- Left: CT. Right: PSMA PET, same axial level, 18F tracer
- slice 249 of 423
- PET matrix 200×200, 4.1 mm in-plane voxel size
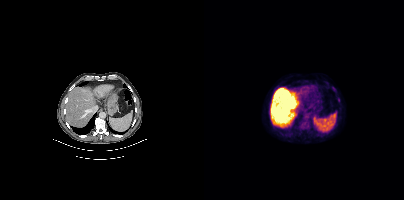
Findings: No PSMA-avid tumor lesions on this slice.